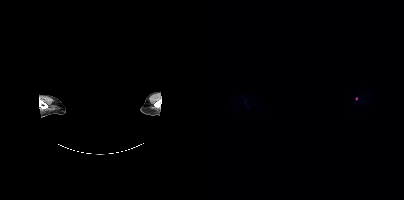
Coordinates are pixels of the whole 404×200 image, on the PET (right) panel. Small PSMA-avid foci (2 to 4 PET voxels across) near (center x, center y): (356, 98) | (244, 102).
de-identification: facial region redacted | modality: PSMA PET/CT | tracer: [18F]PSMA-1007 | view: axial | PET matrix: 200×200